Paired axial CT (left) and PSMA PET (right), 18F-PSMA tracer. Acquired on Siemens Biograph mCT Flow 20. Slice 221 of 433.
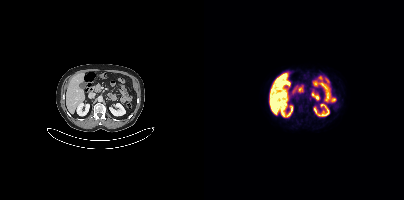
Coordinates are pixels of the whole 404×200 image, on the PET (right) panel. Small PSMA-avid focus (2 to 4 PET voxels across) near (center x, center y): (310, 99).